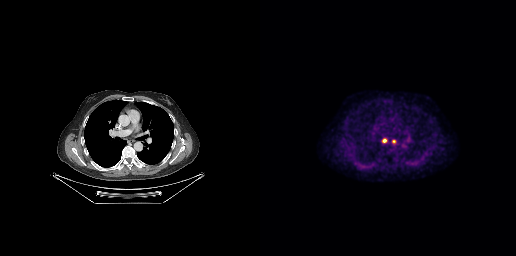
- Left: CT. Right: PSMA PET, same axial level, 18F-PSMA tracer
- acquired on GE Discovery 690
- PET matrix 256×256, 2.7 mm in-plane voxel size
Findings: Coordinates are pixels of the whole 516×256 image, on the PET (right) panel. Small PSMA-avid foci (2 to 4 PET voxels across) near (center x, center y): (384, 140) | (393, 141).